- Left: CT. Right: PSMA PET, same axial level, 18F-PSMA tracer
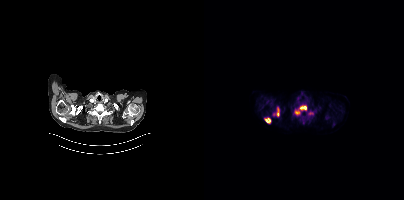
Findings: Coordinates are pixels of the whole 404×200 image, on the PET (right) panel. PSMA-avid tumor lesion bounding boxes (x0, y0)-(x1, y1): (299, 105)-(307, 111) / (308, 111)-(313, 115) / (265, 118)-(270, 122) / (295, 111)-(299, 114) / (276, 108)-(279, 115).